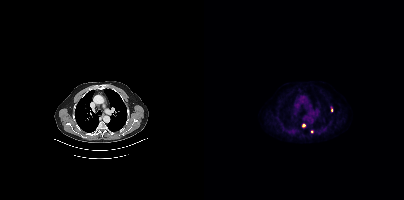
modality: PSMA PET/CT | tracer: 18F-PSMA | view: axial
Coordinates are pixels of the whole 404×200 image, on the PET (right) panel. Small PSMA-avid foci (2 to 4 PET voxels across) near (center x, center y): (303, 125) / (331, 110) / (312, 131).